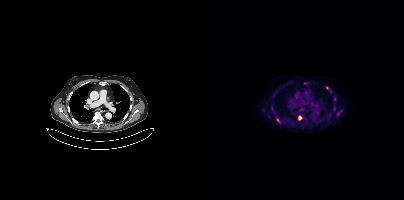
Coordinates are pixels of the whole 404×200 image, on the PET (right) panel. (showing 3 of 4 foci) PSMA-avid tumor lesion bounding box (x1, y1, x2, y2): x1=276 y1=118 x2=280 y2=123. Small PSMA-avid foci (2 to 4 PET voxels across) near (center x, center y): (299, 117); (327, 87). Left: CT. Right: PSMA PET, same axial level, 18F tracer. Acquired on Siemens Biograph mCT Flow 20. Slice 275 of 387. PET matrix 200×200, 4.1 mm in-plane voxel size.